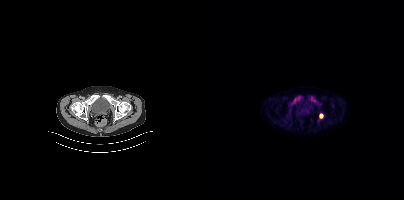
{"modality":"PSMA PET/CT","view":"axial","tracer":"[18F]PSMA-1007","image_size":[404,200],"boxes_on":"pet_panel","coord_format":"x0,y0,x1,y1","lesion_bboxes":[[309,96,316,103],[319,113,323,118]],"small_foci_centers":[[294,100]]}